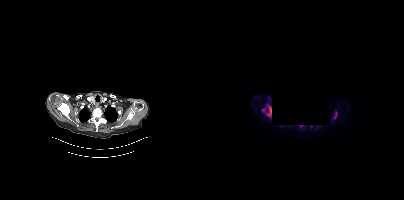
Coordinates are pixels of the whole 404×200 image, on the PET (right) panel. PSMA-avid tumor lesion bounding boxes (partial; 1 more focus not listed):
| # | x0 | y0 | x1 | y1 |
|---|---|---|---|---|
| 1 | 266 | 104 | 271 | 119 |
| 2 | 334 | 112 | 336 | 118 |
Small PSMA-avid foci (2 to 4 PET voxels across) near (center x, center y): (263, 109); (318, 125).
Part of this slice was blanked for de-identification. Paired axial CT (left) and PSMA PET (right), 18F-PSMA tracer. Slice position z = -880 mm. PET matrix 200×200, 4.1 mm in-plane voxel size.